modality: PSMA PET/CT | tracer: 18F | view: axial | PET matrix: 200×200
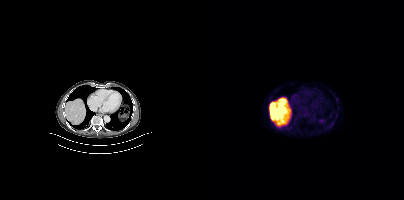
No tumor lesions annotated on this slice.